Technique: Paired axial CT (left) and PSMA PET (right), 18F tracer. slice position z = 6 mm.
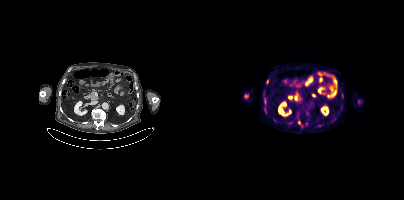
Findings: Coordinates are pixels of the whole 404×200 image, on the PET (right) panel. (showing 2 of 3 foci) Small PSMA-avid foci (2 to 4 PET voxels across) near (center x, center y): (267, 81), (298, 122).